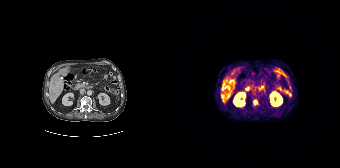
Coordinates are pixels of the whole 340×168 image, on the PET (right) panel. PSMA-avid tumor lesion bounding boxes (x0,y0,x1,y1): [222,83,226,88], [221,94,225,98], [253,100,257,104].